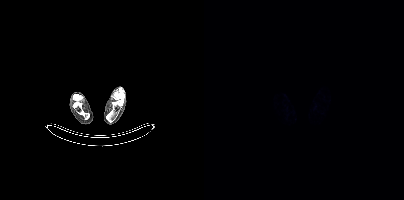
Findings: No tumor lesions annotated on this slice.
Technique: Left: CT. Right: PSMA PET, same axial level, [18F]PSMA-1007 tracer. acquired on Siemens Biograph mCT Flow 20.